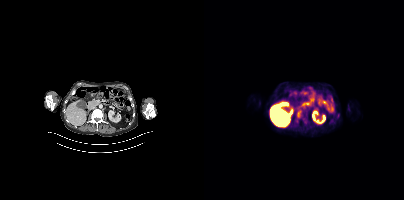
Two-panel axial: CT | PSMA PET, 18F-PSMA tracer.
Coordinates are pixels of the whole 404×200 image, on the PET (right) panel. PSMA-avid tumor lesion bounding boxes:
| # | x0 | y0 | x1 | y1 |
|---|---|---|---|---|
| 1 | 297 | 111 | 301 | 117 |